Two-panel axial: CT | PSMA PET, 18F-PSMA tracer. Acquired on Siemens Biograph mCT Flow 20. Slice position z = -856 mm. PET matrix 200×200, 4.1 mm in-plane voxel size. Facial anatomy redacted by setting a rectangular region of the head to black.
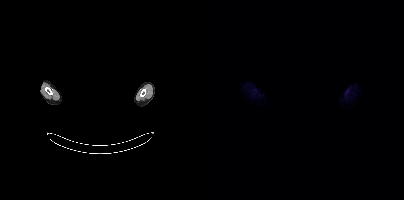
No tumor lesions annotated on this slice.